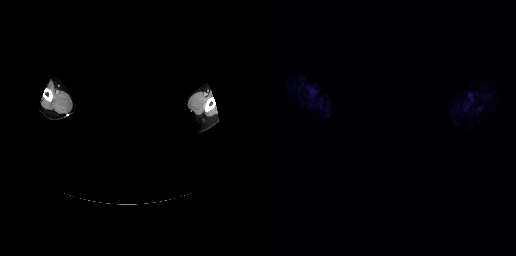
Paired axial CT (left) and PSMA PET (right), [18F]PSMA-1007 tracer. Acquired on GE Discovery 690. Facial anatomy redacted by setting a rectangular region of the head to black. No tumor lesions annotated on this slice.